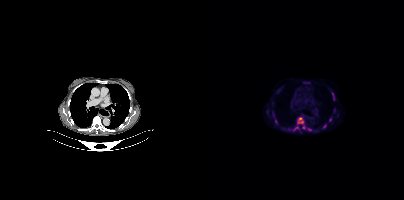
modality: PSMA PET/CT | tracer: [18F]PSMA-1007 | view: axial | PET matrix: 200×200
Coordinates are pixels of the whole 404×200 image, on the PET (right) panel. (showing 10 of 11 foci) PSMA-avid tumor lesion bounding boxes (x0, y0)-(x1, y1): (297, 117)-(303, 124); (332, 92)-(334, 100); (293, 126)-(298, 130). Small PSMA-avid foci (2 to 4 PET voxels across) near (center x, center y): (303, 127); (273, 112); (309, 129); (275, 120); (324, 126); (267, 111); (330, 119).